Technique: Two-panel axial: CT | PSMA PET, 18F tracer.
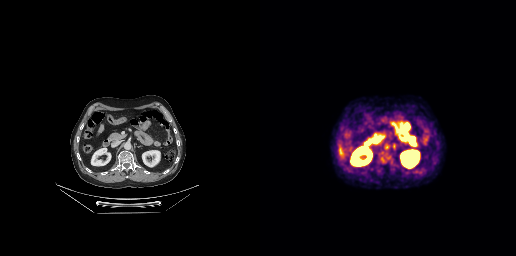
Findings: No PSMA-avid tumor lesions on this slice.